Left: CT. Right: PSMA PET, same axial level, [18F]PSMA-1007 tracer. Acquired on Siemens Biograph mCT Flow 20. Slice 68 of 417. PET matrix 200×200, 4.1 mm in-plane voxel size.
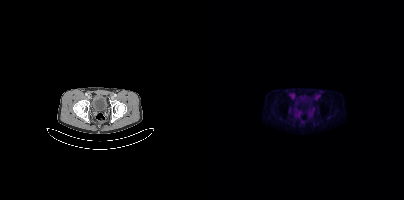
This slice has no annotated PSMA-avid lesion.